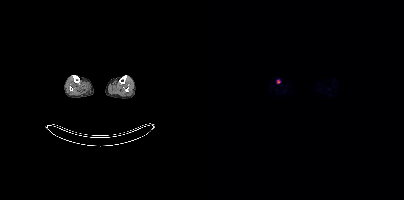
{"image_size":[404,200],"boxes_on":"pet_panel","coord_format":"x0,y0,x1,y1","lesion_bboxes":[],"small_foci_centers":[[278,81]],"modality":"PSMA PET/CT","view":"axial","tracer":"18F"}